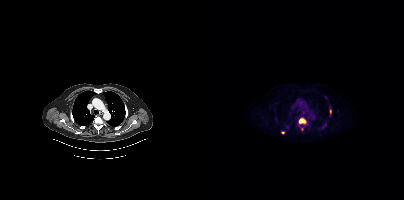
{"modality":"PSMA PET/CT","view":"axial","tracer":"18F-PSMA","image_size":[404,200],"boxes_on":"pet_panel","coord_format":"x0,y0,x1,y1","partial":true,"lesion_bboxes":[[299,118,306,123]],"small_foci_centers":[[302,128],[330,110],[287,127],[282,132]]}